Two-panel axial: CT | PSMA PET, 18F tracer. Slice 226 of 263. PET matrix 256×256, 2.7 mm in-plane voxel size.
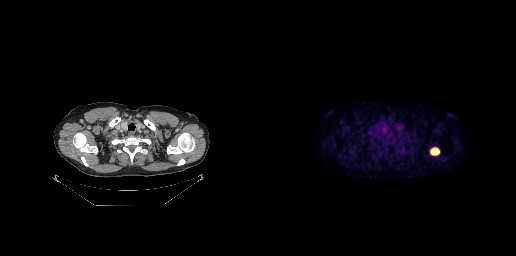
Coordinates are pixels of the whole 516×256 image, on the PET (right) panel. PSMA-avid tumor lesion bounding box (x0, y0)-(x1, y1): (430, 147)-(439, 155).